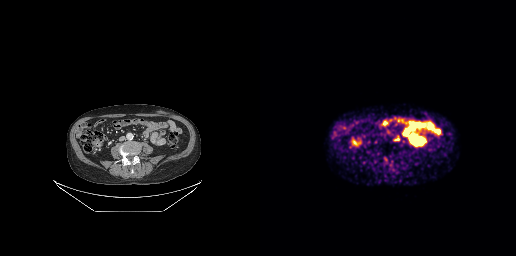
Left: CT. Right: PSMA PET, same axial level, [68Ga]Ga-PSMA-11 tracer.
Coordinates are pixels of the whole 516×256 image, on the PET (right) panel. PSMA-avid tumor lesion bounding boxes:
| # | x0 | y0 | x1 | y1 |
|---|---|---|---|---|
| 1 | 384 | 157 | 387 | 161 |
| 2 | 394 | 138 | 399 | 140 |